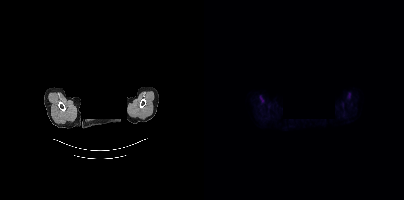
deidentification: privacy mask over head | modality: PSMA PET/CT | tracer: [18F]PSMA-1007 | view: axial | PET matrix: 200×200
Negative for PSMA-avid disease on this slice.